Technique: Left: CT. Right: PSMA PET, same axial level, [18F]PSMA-1007 tracer. PET matrix 200×200, 4.1 mm in-plane voxel size.
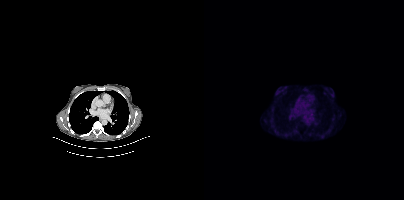
Findings: No tumor lesions annotated on this slice.